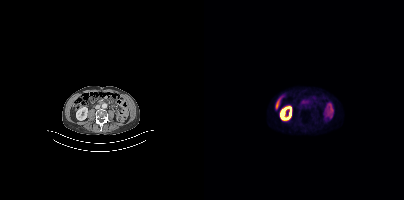
No PSMA-avid tumor lesions on this slice.